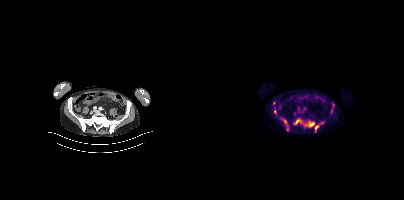
{"modality":"PSMA PET/CT","view":"axial","tracer":"[18F]PSMA-1007","image_size":[404,200],"boxes_on":"pet_panel","coord_format":"x0,y0,x1,y1","partial":true,"lesion_bboxes":[[294,120,314,127],[282,119,289,131]],"small_foci_centers":[[275,111],[322,122],[273,102]]}